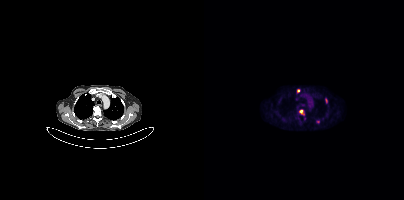
{"modality":"PSMA PET/CT","view":"axial","tracer":"[18F]PSMA-1007","image_size":[404,200],"boxes_on":"pet_panel","coord_format":"x0,y0,x1,y1","lesion_bboxes":[[299,110,304,115],[325,98,327,103]],"small_foci_centers":[[298,90],[317,121]]}